Technique: Two-panel axial: CT | PSMA PET, [18F]PSMA-1007 tracer. acquired on Siemens Biograph mCT Flow 20. PET matrix 200×200, 4.1 mm in-plane voxel size.
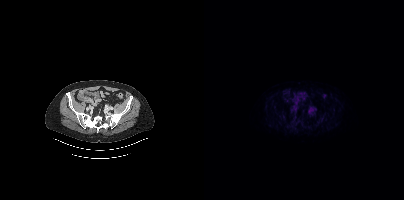
Findings: This slice has no annotated PSMA-avid lesion.